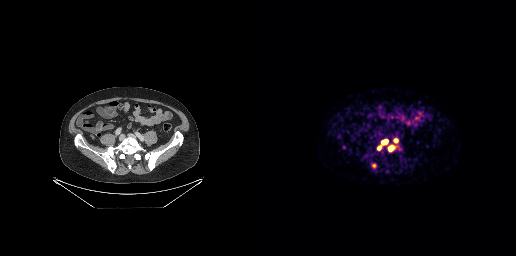
Findings: Coordinates are pixels of the whole 516×256 image, on the PET (right) panel. PSMA-avid tumor lesion bounding boxes (x0,y0,x1,y1): [381,139,388,144]; [388,145,394,151]; [377,146,380,150]. Small PSMA-avid foci (2 to 4 PET voxels across) near (center x, center y): (395, 140); (373, 165).
- Left: CT. Right: PSMA PET, same axial level, 68Ga-PSMA tracer
- acquired on GE Discovery 690